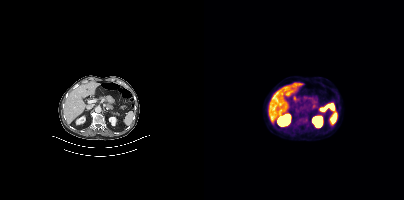
Findings: This slice has no annotated PSMA-avid lesion.
- Left: CT. Right: PSMA PET, same axial level, [18F]PSMA-1007 tracer